modality: PSMA PET/CT | tracer: 18F | view: axial
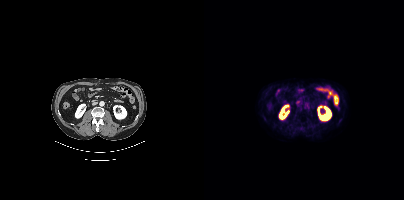
This slice has no annotated PSMA-avid lesion.